modality: PSMA PET/CT | tracer: [18F]PSMA-1007 | view: axial | de-identification: facial region redacted
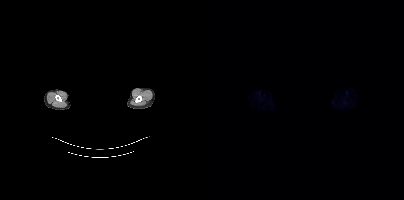
This slice has no annotated PSMA-avid lesion.